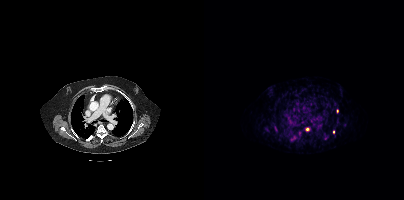
Paired axial CT (left) and PSMA PET (right), [68Ga]Ga-PSMA-11 tracer. Coordinates are pixels of the whole 404×200 image, on the PET (right) panel. PSMA-avid tumor lesion bounding box (x1, y1, x2, y2): x1=305 y1=127 x2=309 y2=131. Small PSMA-avid foci (2 to 4 PET voxels across) near (center x, center y): (294, 137); (337, 111); (333, 132); (299, 133).